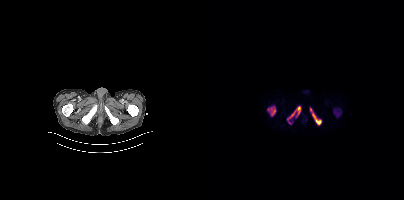
Technique: Paired axial CT (left) and PSMA PET (right), [18F]PSMA-1007 tracer. acquired on Siemens Biograph mCT Flow 20. slice position z = -868 mm.
Findings: Coordinates are pixels of the whole 404×200 image, on the PET (right) panel. PSMA-avid tumor lesion bounding boxes (x1, y1, x2, y2): x1=267 y1=106 x2=276 y2=116 / x1=310 y1=108 x2=321 y2=124 / x1=287 y1=106 x2=300 y2=119. Small PSMA-avid focus (2 to 4 PET voxels across) near (center x, center y): (289, 122).